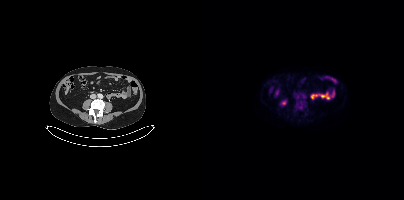
modality: PSMA PET/CT | tracer: [18F]PSMA-1007 | view: axial | PET matrix: 200×200
No PSMA-avid tumor lesions on this slice.